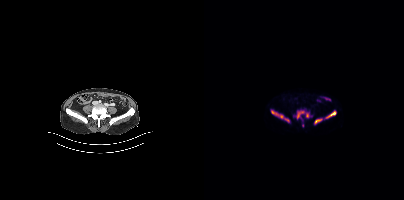
Technique: Left: CT. Right: PSMA PET, same axial level, [18F]PSMA-1007 tracer. acquired on Siemens Biograph mCT Flow 20. slice position z = -688 mm. PET matrix 200×200, 4.1 mm in-plane voxel size.
Findings: Coordinates are pixels of the whole 404×200 image, on the PET (right) panel. (showing 5 of 6 foci) PSMA-avid tumor lesion bounding boxes (x0, y0)-(x1, y1): (271, 110)-(289, 122) | (296, 110)-(304, 118) | (326, 111)-(336, 118) | (314, 118)-(322, 124) | (306, 113)-(309, 117).